- Two-panel axial: CT | PSMA PET, [18F]PSMA-1007 tracer
- slice 217 of 401
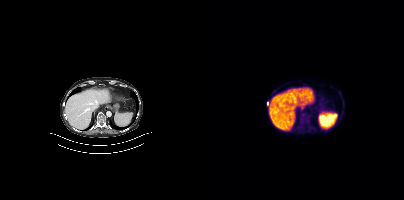
Findings: Coordinates are pixels of the whole 404×200 image, on the PET (right) panel. PSMA-avid tumor lesion bounding box (x0,y0,x1,y1): [300,113,309,122]. Small PSMA-avid focus (2 to 4 PET voxels across) near (center x, center y): (267, 103).